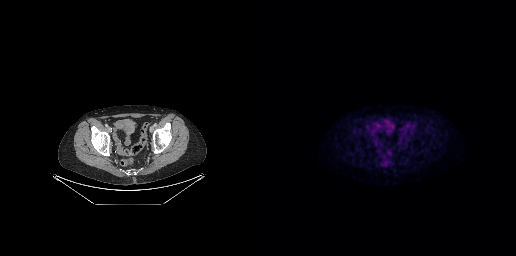
Technique: Two-panel axial: CT | PSMA PET, 18F-PSMA tracer. PET matrix 256×256, 2.7 mm in-plane voxel size.
Findings: No PSMA-avid tumor lesions on this slice.